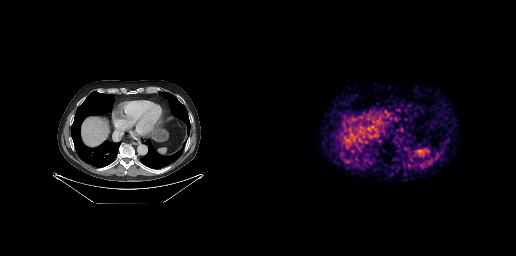
Findings: Coordinates are pixels of the whole 516×256 image, on the PET (right) panel. Small PSMA-avid focus (2 to 4 PET voxels across) near (center x, center y): (427, 151).
- Left: CT. Right: PSMA PET, same axial level, 68Ga-PSMA tracer
- PET matrix 256×256, 2.7 mm in-plane voxel size